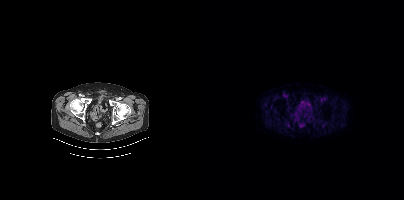
Two-panel axial: CT | PSMA PET, [18F]PSMA-1007 tracer. Acquired on Siemens Biograph mCT Flow 20. Slice 74 of 452. PET matrix 200×200, 4.1 mm in-plane voxel size. No tumor lesions annotated on this slice.